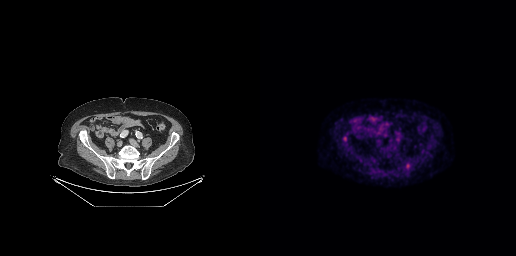
Coordinates are pixels of the whole 516×256 image, on the PET (right) panel. PSMA-avid tumor lesion bounding box (x0, y0)-(x1, y1): (406, 163)-(409, 167). Small PSMA-avid focus (2 to 4 PET voxels across) near (center x, center y): (344, 138).